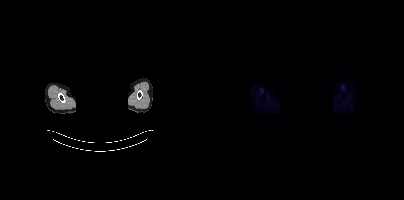
The face region was removed for patient privacy by blanking a rectangle over the head.
Negative for PSMA-avid disease on this slice.